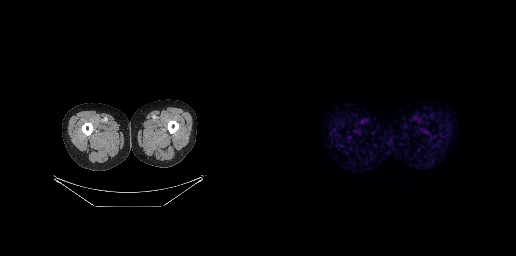
No PSMA-avid tumor lesions on this slice.